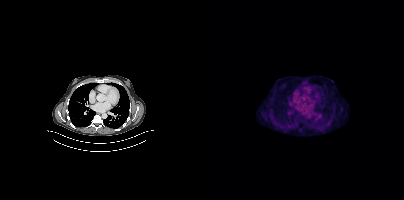
Paired axial CT (left) and PSMA PET (right), 18F-PSMA tracer. PET matrix 200×200, 4.1 mm in-plane voxel size. This slice has no annotated PSMA-avid lesion.